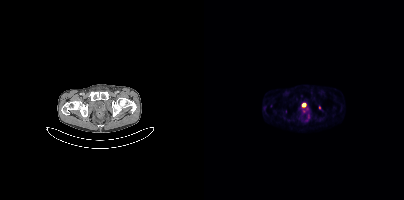
{"image_size":[404,200],"boxes_on":"pet_panel","coord_format":"x0,y0,x1,y1","partial":true,"lesion_bboxes":[[308,114,309,118]],"small_foci_centers":[[307,109],[319,107],[271,106]],"modality":"PSMA PET/CT","view":"axial","tracer":"68Ga-PSMA"}